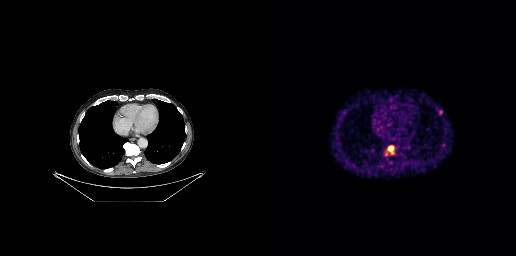
- Left: CT. Right: PSMA PET, same axial level, [68Ga]Ga-PSMA-11 tracer
- slice 157 of 263
- PET matrix 256×256, 2.7 mm in-plane voxel size
Findings: Coordinates are pixels of the whole 516×256 image, on the PET (right) panel. (showing 2 of 3 foci) PSMA-avid tumor lesion bounding box (x0, y0)-(x1, y1): (439, 110)-(442, 114). Small PSMA-avid focus (2 to 4 PET voxels across) near (center x, center y): (390, 148).